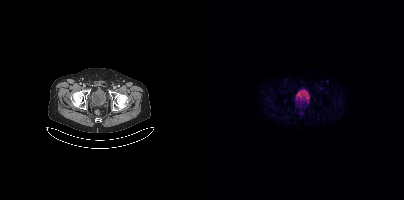
Technique: Paired axial CT (left) and PSMA PET (right), 18F tracer. acquired on Siemens Biograph mCT Flow 20. slice 100 of 433.
Findings: No PSMA-avid tumor lesions on this slice.